Technique: Paired axial CT (left) and PSMA PET (right), [18F]PSMA-1007 tracer. acquired on Siemens Biograph mCT Flow 20.
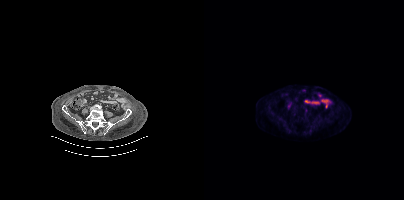
Findings: Only PSMA-avid lesion pieces thinner than 2 PET voxels on this slice (not listed).